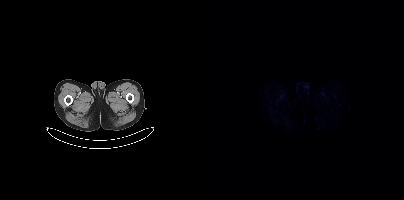
No tumor lesions annotated on this slice.
modality: PSMA PET/CT | tracer: 68Ga | view: axial